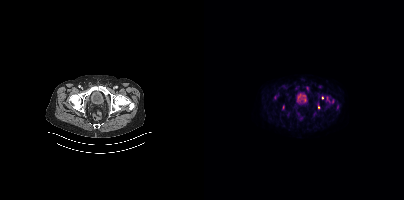
- Paired axial CT (left) and PSMA PET (right), [18F]PSMA-1007 tracer
- slice 79 of 429
- PET matrix 200×200, 4.1 mm in-plane voxel size
Findings: Coordinates are pixels of the whole 404×200 image, on the PET (right) panel. Small PSMA-avid foci (2 to 4 PET voxels across) near (center x, center y): (318, 107) / (322, 97).